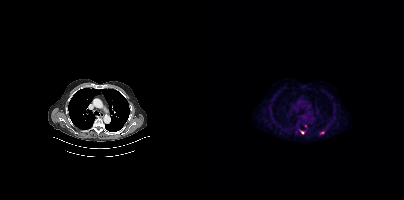
Coordinates are pixels of the whole 404×200 image, on the PET (right) panel. PSMA-avid tumor lesion bounding boxes (x1, y1, x2, y2): x1=320 y1=131 x2=324 y2=134 | x1=300 y1=130 x2=304 y2=134. Small PSMA-avid focus (2 to 4 PET voxels across) near (center x, center y): (305, 125).